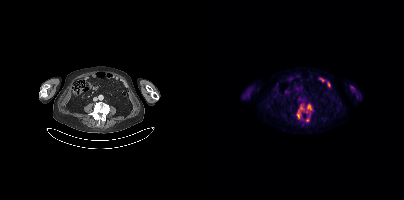
Findings: Coordinates are pixels of the whole 404×200 image, on the PET (right) panel. PSMA-avid tumor lesion bounding boxes (x1, y1, x2, y2): x1=296 y1=103 x2=312 y2=119 / x1=306 y1=116 x2=309 y2=121.
- Two-panel axial: CT | PSMA PET, 18F-PSMA tracer
- acquired on Siemens Biograph mCT Flow 20
- PET matrix 200×200, 4.1 mm in-plane voxel size